modality: PSMA PET/CT | tracer: [18F]PSMA-1007 | view: axial
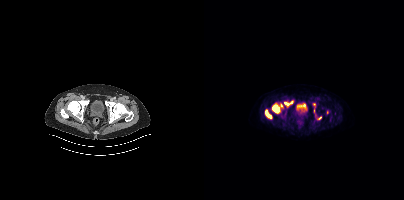
Coordinates are pixels of the whole 404×200 image, on the PET (right) panel. PSMA-avid tumor lesion bounding boxes (x0,y0,x1,y1): [272,105,279,112] [265,110,271,118] [284,102,288,105]. Small PSMA-avid foci (2 to 4 PET voxels across) near (center x, center y): (291, 102) (320, 117) (281, 105).